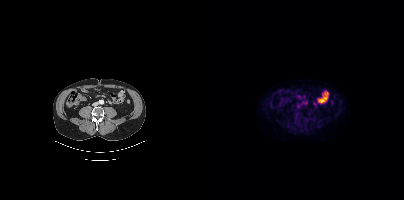
Left: CT. Right: PSMA PET, same axial level, [18F]PSMA-1007 tracer. Acquired on Siemens Biograph mCT Flow 20. Slice position z = -1303 mm. No tumor lesions annotated on this slice.